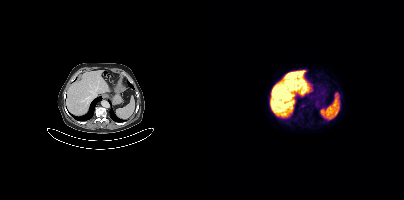
{"image_size":[404,200],"boxes_on":"pet_panel","coord_format":"x0,y0,x1,y1","lesion_bboxes":[],"small_foci_centers":[[303,105]],"modality":"PSMA PET/CT","view":"axial","tracer":"18F"}